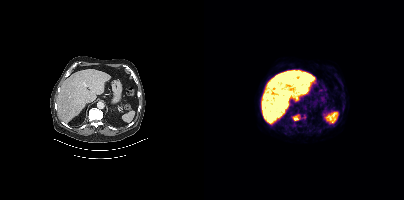
Findings: Coordinates are pixels of the whole 404×200 image, on the PET (right) panel. PSMA-avid tumor lesion bounding box (x0,y0,x1,y1): [293,115,298,120].
Technique: Two-panel axial: CT | PSMA PET, 18F tracer. PET matrix 200×200, 4.1 mm in-plane voxel size.